modality: PSMA PET/CT | tracer: 68Ga | view: axial
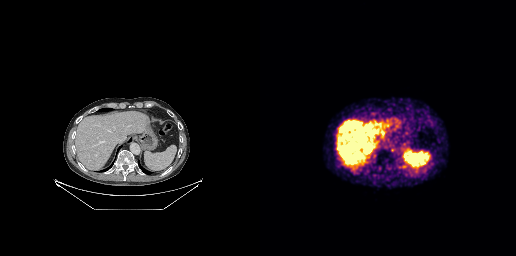
No PSMA-avid tumor lesions on this slice.